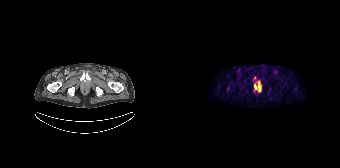
Coordinates are pixels of the whole 340×168 image, on the PET (right) panel. PSMA-avid tumor lesion bounding boxes (partial; 1 more focus not listed):
| # | x0 | y0 | x1 | y1 |
|---|---|---|---|---|
| 1 | 254 | 81 | 261 | 91 |
| 2 | 253 | 76 | 256 | 81 |
Left: CT. Right: PSMA PET, same axial level, [68Ga]Ga-PSMA-11 tracer. Acquired on Siemens Biograph 64-4R TruePoint.